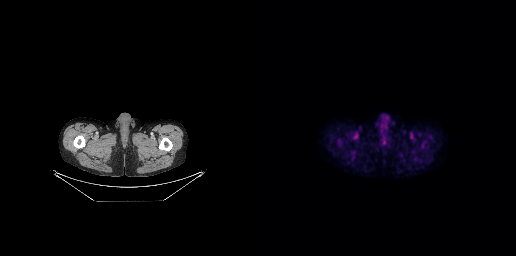
Findings: Negative for PSMA-avid disease on this slice.
- Left: CT. Right: PSMA PET, same axial level, 18F-PSMA tracer
- acquired on GE Discovery 690
- slice position z = -789 mm
- PET matrix 256×256, 2.7 mm in-plane voxel size